Left: CT. Right: PSMA PET, same axial level, [18F]PSMA-1007 tracer. Slice 34 of 263.
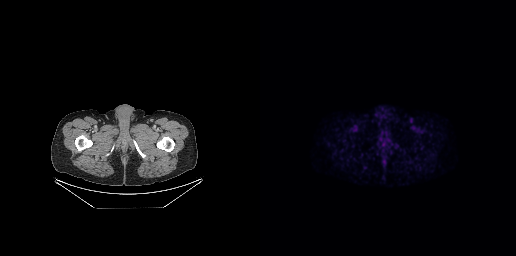
No tumor lesions annotated on this slice.